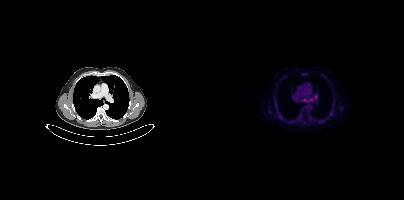
No PSMA-avid tumor lesions on this slice.